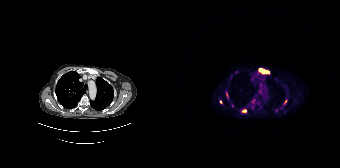
Findings: Coordinates are pixels of the whole 340×168 image, on the PET (right) panel. PSMA-avid tumor lesion bounding boxes (x0, y0)-(x1, y1): (259, 68)-(269, 72); (242, 109)-(246, 112). Small PSMA-avid foci (2 to 4 PET voxels across) near (center x, center y): (232, 105); (226, 94); (220, 102); (285, 101); (253, 100).
Technique: Paired axial CT (left) and PSMA PET (right), 68Ga-PSMA tracer. slice 124 of 165.